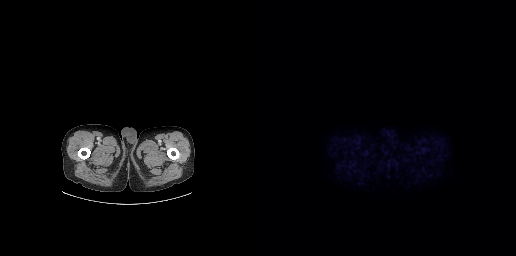
Technique: Two-panel axial: CT | PSMA PET, 18F tracer. PET matrix 256×256, 2.7 mm in-plane voxel size.
Findings: This slice has no annotated PSMA-avid lesion.